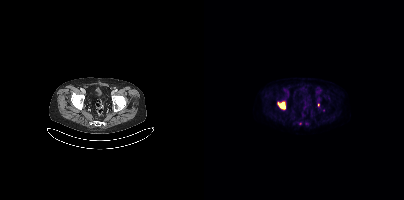
Coordinates are pixels of the whole 404×200 image, on the PET (right) panel. PSMA-avid tumor lesion bounding boxes (partial; 1 more focus not listed):
| # | x0 | y0 | x1 | y1 |
|---|---|---|---|---|
| 1 | 278 | 101 | 285 | 109 |
Small PSMA-avid focus (2 to 4 PET voxels across) near (center x, center y): (318, 104).
Left: CT. Right: PSMA PET, same axial level, [18F]PSMA-1007 tracer. Acquired on Siemens Biograph mCT Flow 20.